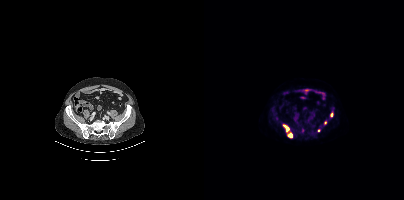
{"modality":"PSMA PET/CT","view":"axial","tracer":"18F","image_size":[404,200],"boxes_on":"pet_panel","coord_format":"x0,y0,x1,y1","lesion_bboxes":[[283,124,292,137],[330,112,333,116]],"small_foci_centers":[[325,122],[318,130]]}